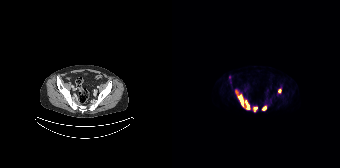
Coordinates are pixels of the whole 340×168 image, on the PET (right) panel. PSMA-avid tumor lesion bounding boxes (x0, y0)-(x1, y1): (235, 90)-(250, 109) / (262, 105)-(266, 110) / (253, 107)-(257, 111) / (278, 89)-(281, 93) / (229, 75)-(231, 79).